Technique: Paired axial CT (left) and PSMA PET (right), [68Ga]Ga-PSMA-11 tracer. acquired on Siemens Biograph mCT Flow 20.
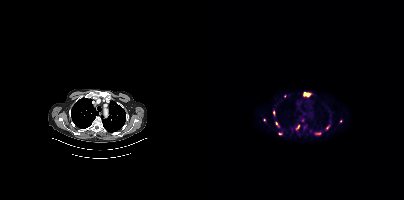
Findings: Coordinates are pixels of the whole 404×200 image, on the PET (right) panel. (showing 11 of 13 foci) PSMA-avid tumor lesion bounding boxes (x0,y0,x1,y1): [304,93,309,95]; [296,125,300,129]; [315,133,320,134]; [276,122,278,126]. Small PSMA-avid foci (2 to 4 PET voxels across) near (center x, center y): (264, 120); (273, 112); (280, 133); (302, 120); (340, 121); (304, 127); (284, 95).